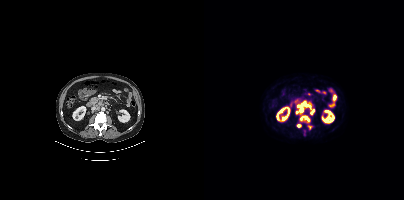
Coordinates are pixels of the whole 404×200 image, on the PET (right) panel. PSMA-avid tumor lesion bounding boxes (partial; 1 more focus not listed):
| # | x0 | y0 | x1 | y1 |
|---|---|---|---|---|
| 1 | 296 | 102 | 308 | 113 |
| 2 | 300 | 116 | 309 | 121 |
| 3 | 309 | 107 | 314 | 114 |
Small PSMA-avid focus (2 to 4 PET voxels across) near (center x, center y): (298, 126).
Left: CT. Right: PSMA PET, same axial level, [18F]PSMA-1007 tracer. PET matrix 200×200, 4.1 mm in-plane voxel size.